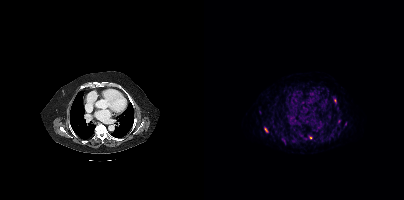
- Left: CT. Right: PSMA PET, same axial level, 68Ga-PSMA tracer
- acquired on Siemens Biograph mCT Flow 20
- PET matrix 200×200, 4.1 mm in-plane voxel size
Findings: Coordinates are pixels of the whole 404×200 image, on the PET (right) panel. PSMA-avid tumor lesion bounding box (x0, y0)-(x1, y1): (265, 128)-(267, 132). Small PSMA-avid foci (2 to 4 PET voxels across) near (center x, center y): (335, 100) / (310, 137).